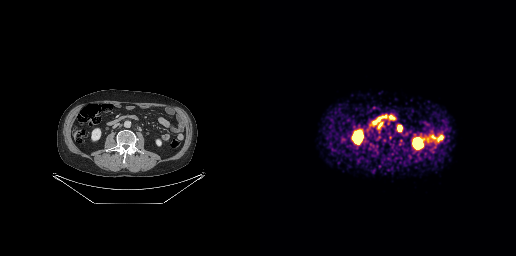
Technique: Paired axial CT (left) and PSMA PET (right), [68Ga]Ga-PSMA-11 tracer. PET matrix 256×256, 2.7 mm in-plane voxel size.
Findings: Coordinates are pixels of the whole 516×256 image, on the PET (right) panel. Small PSMA-avid foci (2 to 4 PET voxels across) near (center x, center y): (399, 127) (390, 116).